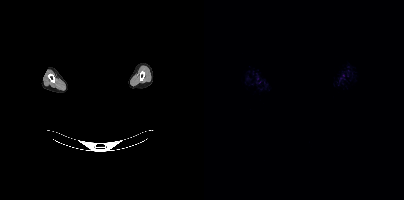
Negative for PSMA-avid disease on this slice. A rectangle over the head was blacked out to remove identifiable facial features. Left: CT. Right: PSMA PET, same axial level, [18F]PSMA-1007 tracer. Acquired on Siemens Biograph mCT Flow 20. PET matrix 200×200, 4.1 mm in-plane voxel size.